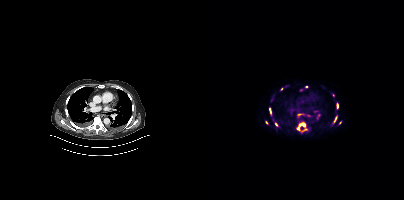
{"modality":"PSMA PET/CT","view":"axial","tracer":"[18F]PSMA-1007","image_size":[404,200],"boxes_on":"pet_panel","coord_format":"x0,y0,x1,y1","lesion_bboxes":[[296,121,308,132],[333,115,337,123],[336,103,338,109],[269,108,271,114],[275,122,277,126],[298,114,303,115]],"small_foci_centers":[[333,94],[340,122],[306,86],[266,122],[281,88]]}